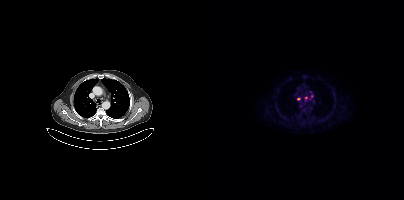
modality: PSMA PET/CT | tracer: 18F | view: axial | PET matrix: 200×200
Coordinates are pixels of the whole 404×200 image, on the PET (right) panel. Small PSMA-avid foci (2 to 4 PET voxels across) near (center x, center y): (310, 98) / (298, 98) / (305, 97).